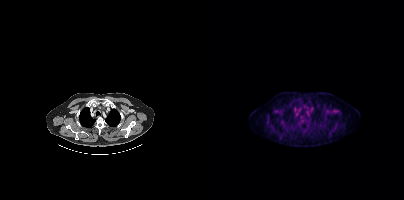
- Paired axial CT (left) and PSMA PET (right), 18F tracer
- acquired on Siemens Biograph mCT Flow 20
Findings: No tumor lesions annotated on this slice.